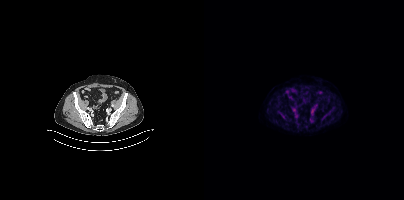
Coordinates are pixels of the whole 404×200 image, on the PET (right) panel. PSMA-avid tumor lesion bounding boxes (x0, y0)-(x1, y1): (321, 115)-(326, 120) / (282, 115)-(286, 119). Small PSMA-avid focus (2 to 4 PET voxels across) near (center x, center y): (279, 112).